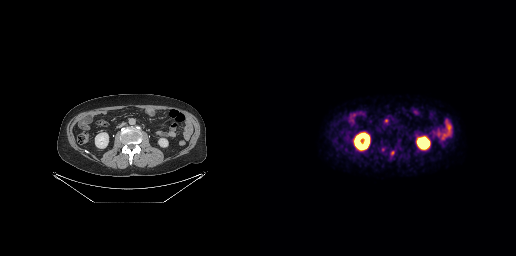
Coordinates are pixels of the whole 516×256 image, on the PET (right) panel. Small PSMA-avid foci (2 to 4 PET voxels across) near (center x, center y): (386, 120), (392, 152).